Paired axial CT (left) and PSMA PET (right), 18F-PSMA tracer. Slice 43 of 195.
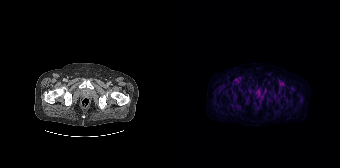
No tumor lesions annotated on this slice.